Paired axial CT (left) and PSMA PET (right), 18F-PSMA tracer. PET matrix 200×200, 4.1 mm in-plane voxel size.
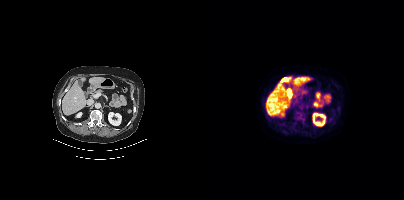
No tumor lesions annotated on this slice.